Two-panel axial: CT | PSMA PET, 68Ga-PSMA tracer. Slice 89 of 263. PET matrix 256×256, 2.7 mm in-plane voxel size.
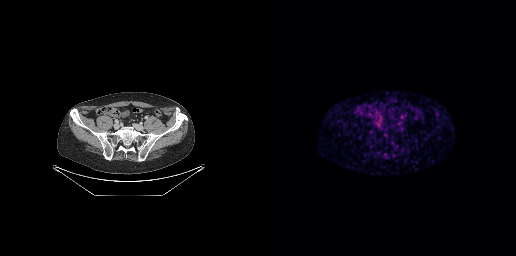
This slice has no annotated PSMA-avid lesion.